- Two-panel axial: CT | PSMA PET, [18F]PSMA-1007 tracer
- slice position z = -914 mm
- facial anatomy redacted by setting a rectangular region of the head to black
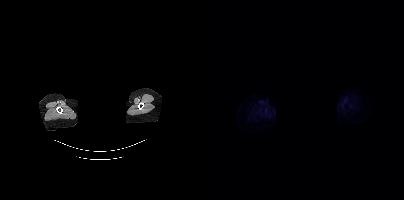
Findings: Negative for PSMA-avid disease on this slice.